- Left: CT. Right: PSMA PET, same axial level, [18F]PSMA-1007 tracer
- PET matrix 200×200, 4.1 mm in-plane voxel size
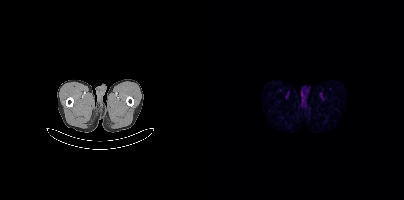
Findings: This slice has no annotated PSMA-avid lesion.